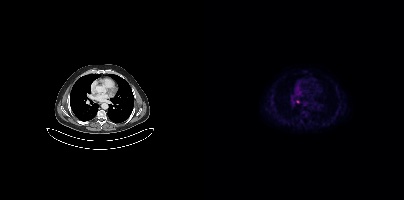
modality: PSMA PET/CT | tracer: 18F-PSMA | view: axial | PET matrix: 200×200
Coordinates are pixels of the whole 404×200 image, on the PET (right) panel. Small PSMA-avid foci (2 to 4 PET voxels across) near (center x, center y): (297, 101); (304, 104).